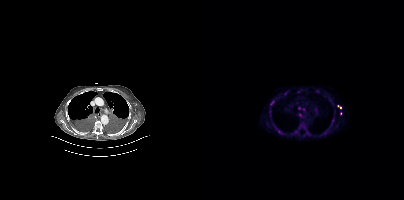
Coordinates are pixels of the whole 404×200 image, on the PET (right) panel. (showing 12 of 13 foci) PSMA-avid tumor lesion bounding boxes (x1, y1, x2, y2): x1=278 y1=130 x2=282 y2=133 | x1=323 y1=130 x2=327 y2=134 | x1=270 y1=101 x2=273 y2=105. Small PSMA-avid foci (2 to 4 PET voxels across) near (center x, center y): (296, 131) | (303, 109) | (300, 114) | (339, 106) | (298, 91) | (299, 108) | (285, 93) | (332, 120) | (340, 113).